Left: CT. Right: PSMA PET, same axial level, [18F]PSMA-1007 tracer. PET matrix 200×200, 4.1 mm in-plane voxel size. Face de-identified by blanking a block of the head.
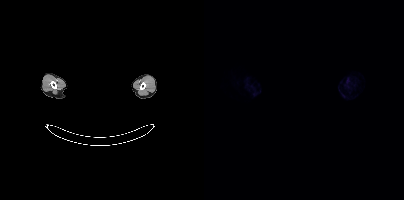
No PSMA-avid tumor lesions on this slice.